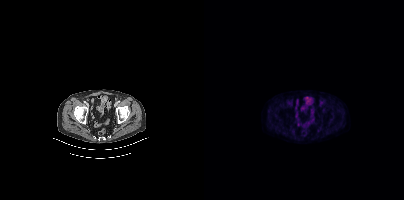
Findings: This slice has no annotated PSMA-avid lesion.
- Two-panel axial: CT | PSMA PET, 18F tracer
- acquired on Siemens Biograph mCT Flow 20